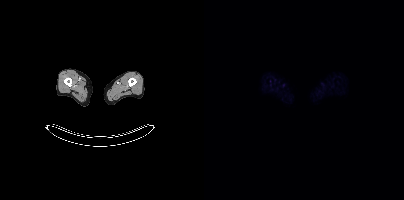
No PSMA-avid tumor lesions on this slice. Two-panel axial: CT | PSMA PET, 18F tracer. PET matrix 200×200, 4.1 mm in-plane voxel size.